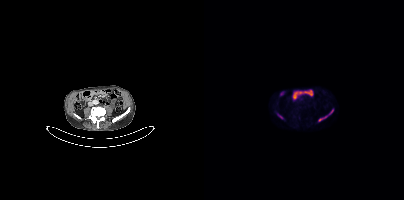
- Left: CT. Right: PSMA PET, same axial level, [18F]PSMA-1007 tracer
- slice 127 of 354
- PET matrix 200×200, 4.1 mm in-plane voxel size
Findings: Coordinates are pixels of the whole 404×200 image, on the PET (right) panel. PSMA-avid tumor lesion bounding boxes (x1, y1, x2, y2): x1=277 y1=113 x2=283 y2=119 | x1=319 y1=116 x2=327 y2=121 | x1=329 y1=109 x2=333 y2=114.